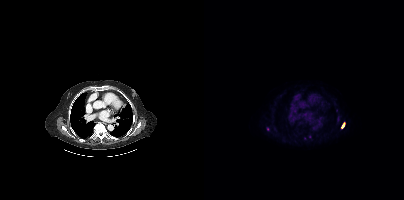
{"modality":"PSMA PET/CT","view":"axial","tracer":"[18F]PSMA-1007","image_size":[404,200],"boxes_on":"pet_panel","coord_format":"x0,y0,x1,y1","partial":true,"lesion_bboxes":[[342,123,344,128]],"small_foci_centers":[[267,128]]}